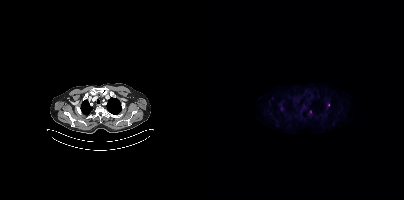
{"image_size":[404,200],"boxes_on":"pet_panel","coord_format":"x0,y0,x1,y1","lesion_bboxes":[],"small_foci_centers":[[281,108],[328,104]],"modality":"PSMA PET/CT","view":"axial","tracer":"18F"}